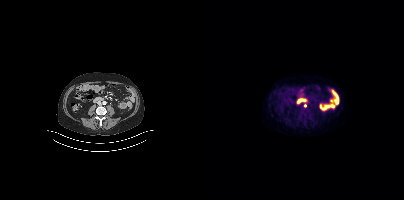
Two-panel axial: CT | PSMA PET, 18F-PSMA tracer. Acquired on Siemens Biograph mCT Flow 20. Coordinates are pixels of the whole 404×200 image, on the PET (right) panel. Small PSMA-avid focus (2 to 4 PET voxels across) near (center x, center y): (305, 105).